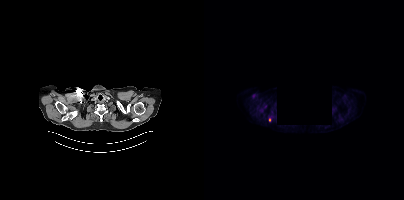
Privacy masking, with the pixels inside a rectangle set to black.
Coordinates are pixels of the whole 404×200 image, on the PET (right) panel. Small PSMA-avid focus (2 to 4 PET voxels across) near (center x, center y): (269, 119).